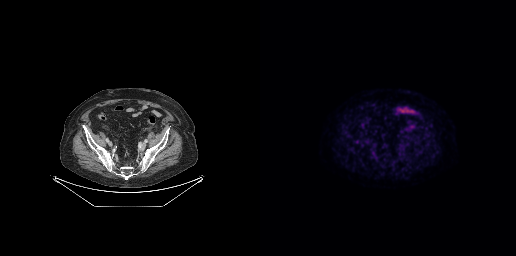
Findings: Negative for PSMA-avid disease on this slice.
- Paired axial CT (left) and PSMA PET (right), 18F-PSMA tracer